modality: PSMA PET/CT | tracer: 18F-PSMA | view: axial
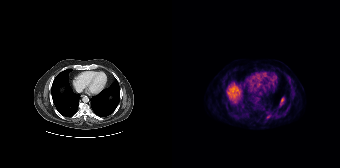
Coordinates are pixels of the whole 340×168 image, on the PET (right) panel. Small PSMA-avid focus (2 to 4 PET voxels across) near (center x, center y): (268, 116).